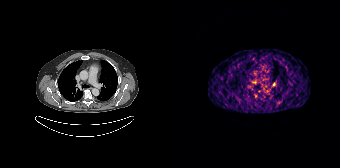
Technique: Two-panel axial: CT | PSMA PET, [68Ga]Ga-PSMA-11 tracer. acquired on Siemens Biograph 64-4R TruePoint. PET matrix 168×168, 4.1 mm in-plane voxel size.
Findings: Only PSMA-avid lesion pieces thinner than 2 PET voxels on this slice (not listed).